Left: CT. Right: PSMA PET, same axial level, 18F-PSMA tracer. Acquired on Siemens Biograph mCT Flow 20.
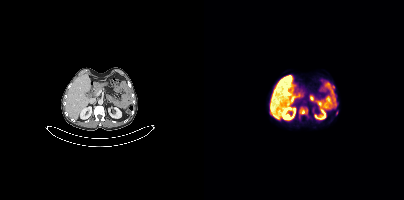
Coordinates are pixels of the whole 404×200 image, on the PET (right) panel. PSMA-avid tumor lesion bounding boxes:
| # | x0 | y0 | x1 | y1 |
|---|---|---|---|---|
| 1 | 300 | 108 | 307 | 114 |